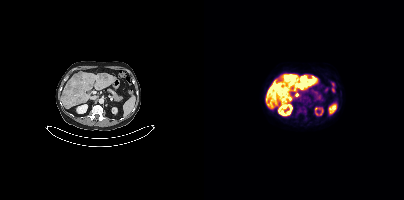
{"modality":"PSMA PET/CT","view":"axial","tracer":"18F","image_size":[404,200],"boxes_on":"pet_panel","coord_format":"x0,y0,x1,y1","lesion_bboxes":[[296,75,306,81],[274,84,280,90]],"small_foci_centers":[[300,110],[296,94]]}